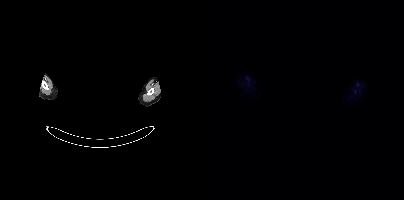
{"modality":"PSMA PET/CT","view":"axial","tracer":"18F","image_size":[404,200],"boxes_on":"pet_panel","coord_format":"x0,y0,x1,y1","psma_avid_lesions":false,"de-identification":"privacy mask over head"}